Technique: Two-panel axial: CT | PSMA PET, [18F]PSMA-1007 tracer. acquired on Siemens Biograph mCT Flow 20. PET matrix 200×200, 4.1 mm in-plane voxel size.
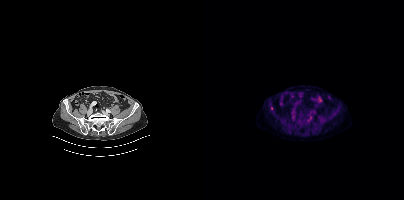
Findings: Coordinates are pixels of the whole 404×200 image, on the PET (right) panel. Small PSMA-avid foci (2 to 4 PET voxels across) near (center x, center y): (310, 117); (271, 108).